modality: PSMA PET/CT | tracer: 18F | view: axial | PET matrix: 200×200
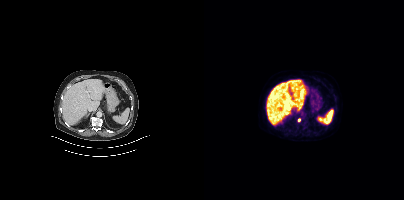
Coordinates are pixels of the whole 404×200 image, on the PET (right) panel. PSMA-avid tumor lesion bounding box (x0, y0)-(x1, y1): (297, 118)-(300, 122).